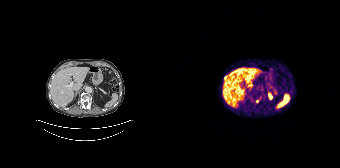
Coordinates are pixels of the whole 340×168 image, on the PET (right) panel. Small PSMA-avid foci (2 to 4 PET voxels across) near (center x, center y): (225, 77) | (257, 101).